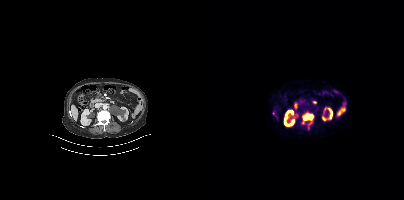
{"modality":"PSMA PET/CT","view":"axial","tracer":"68Ga","image_size":[404,200],"boxes_on":"pet_panel","coord_format":"x0,y0,x1,y1","lesion_bboxes":[[302,113,313,124],[308,122,311,129]],"small_foci_centers":[[273,113]]}